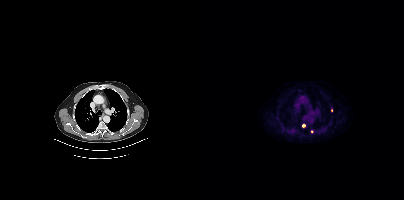
Coordinates are pixels of the whole 404×200 image, on the PET (right) panel. Small PSMA-avid foci (2 to 4 PET voxels across) near (center x, center y): (303, 125); (311, 131); (331, 110).
modality: PSMA PET/CT | tracer: 18F-PSMA | view: axial